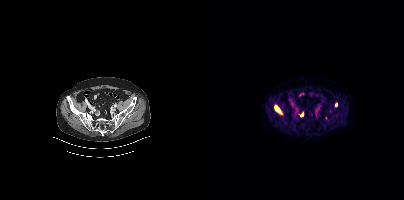
Technique: Paired axial CT (left) and PSMA PET (right), 18F-PSMA tracer.
Findings: Coordinates are pixels of the whole 404×200 image, on the PET (right) panel. PSMA-avid tumor lesion bounding box (x0,y0,x1,y1): [275,106,280,112]. Small PSMA-avid foci (2 to 4 PET voxels across) near (center x, center y): (301, 114) (336, 104).